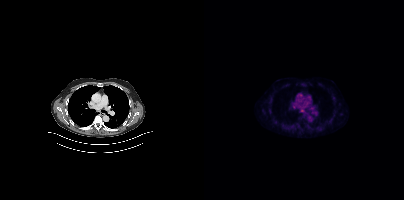
No tumor lesions annotated on this slice.
modality: PSMA PET/CT | tracer: [18F]PSMA-1007 | view: axial | PET matrix: 200×200